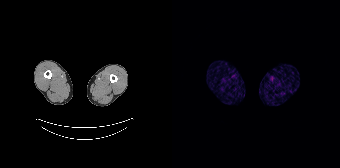
Negative for PSMA-avid disease on this slice.